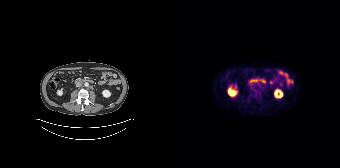
modality: PSMA PET/CT | tracer: [18F]PSMA-1007 | view: axial
No PSMA-avid tumor lesions on this slice.